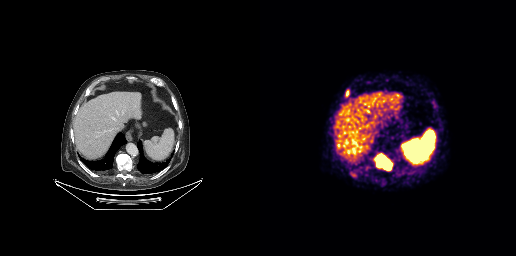
Paired axial CT (left) and PSMA PET (right), 68Ga-PSMA tracer. Acquired on GE Discovery 690. Slice 162 of 263. Coordinates are pixels of the whole 516×256 image, on the PET (right) panel. PSMA-avid tumor lesion bounding box (x0, y0)-(x1, y1): (374, 153)-(393, 171).